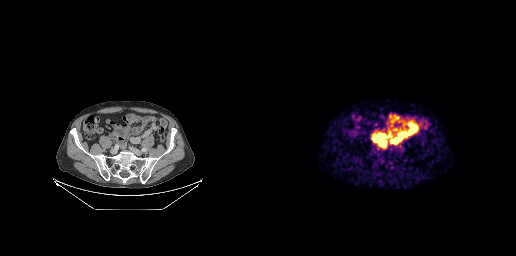
modality: PSMA PET/CT | tracer: [68Ga]Ga-PSMA-11 | view: axial
No tumor lesions annotated on this slice.